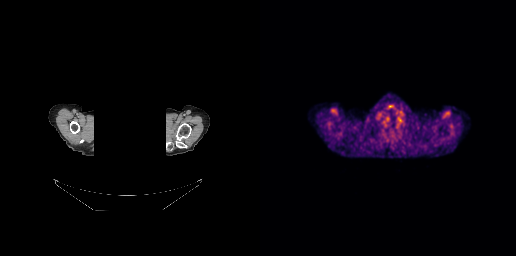
The head region is masked for de-identification.
This slice has no annotated PSMA-avid lesion.